Left: CT. Right: PSMA PET, same axial level, [18F]PSMA-1007 tracer. Acquired on Siemens Biograph mCT Flow 20. PET matrix 200×200, 4.1 mm in-plane voxel size.
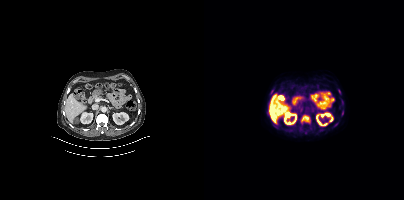
Coordinates are pixels of the whole 404×200 image, on the PET (right) panel. PSMA-avid tumor lesion bounding boxes (x0,y0,x1,y1): [301,115,310,123] [270,89,273,94] [342,110,343,114]. Small PSMA-avid foci (2 to 4 PET voxels across) near (center x, center y): (335, 124) (306, 131) (339, 91).